Technique: Left: CT. Right: PSMA PET, same axial level, 18F tracer.
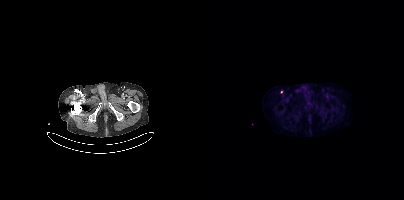
Findings: Coordinates are pixels of the whole 404×200 image, on the PET (right) panel. Small PSMA-avid focus (2 to 4 PET voxels across) near (center x, center y): (281, 92).